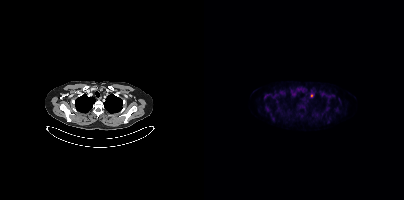
{"modality":"PSMA PET/CT","view":"axial","tracer":"18F","image_size":[404,200],"boxes_on":"pet_panel","coord_format":"x0,y0,x1,y1","lesion_bboxes":[],"small_foci_centers":[[311,95]]}